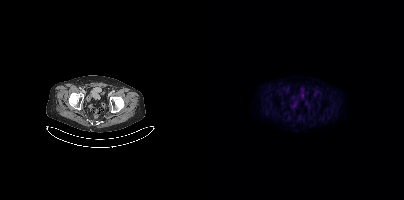
Findings: This slice has no annotated PSMA-avid lesion.
Technique: Two-panel axial: CT | PSMA PET, [18F]PSMA-1007 tracer. slice 64 of 381. PET matrix 200×200, 4.1 mm in-plane voxel size.